Left: CT. Right: PSMA PET, same axial level, [18F]PSMA-1007 tracer.
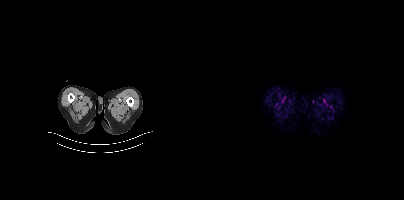
No tumor lesions annotated on this slice.